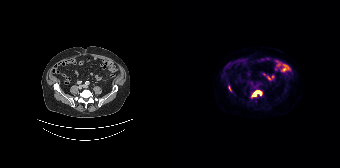
{"image_size":[340,168],"boxes_on":"pet_panel","coord_format":"x0,y0,x1,y1","lesion_bboxes":[[253,90,261,95],[228,86,231,91]],"modality":"PSMA PET/CT","view":"axial","tracer":"[18F]PSMA-1007"}